Technique: Paired axial CT (left) and PSMA PET (right), 68Ga-PSMA tracer. acquired on GE Discovery 690. PET matrix 256×256, 2.7 mm in-plane voxel size.
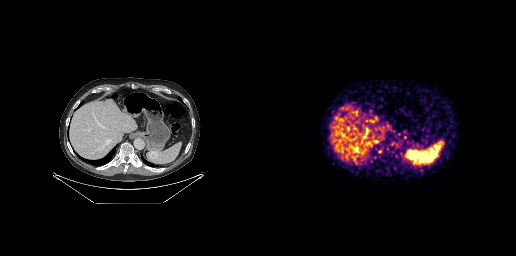
Findings: Coordinates are pixels of the whole 516×256 image, on the PET (right) panel. PSMA-avid tumor lesion bounding box (x1, y1, x2, y2): x1=408 y1=150 x2=417 y2=159.